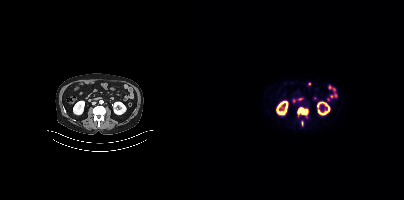
modality: PSMA PET/CT | tracer: 18F | view: axial
Coordinates are pixels of the whole 404×200 image, on the PET (right) panel. PSMA-avid tumor lesion bounding boxes (x0,y0,x1,y1): [297,107,308,117]; [301,121,303,125].